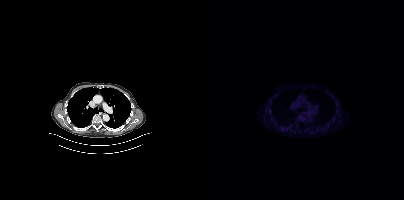
Technique: Left: CT. Right: PSMA PET, same axial level, 18F-PSMA tracer. slice 296 of 421.
Findings: No PSMA-avid tumor lesions on this slice.